Left: CT. Right: PSMA PET, same axial level, 18F tracer. PET matrix 200×200, 4.1 mm in-plane voxel size.
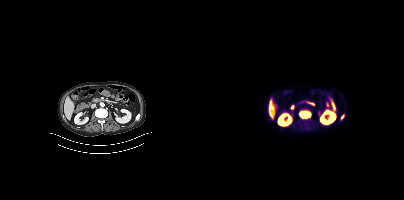
Coordinates are pixels of the whole 404×200 image, on the PET (right) panel. PSMA-avid tumor lesion bounding boxes (x1, y1, x2, y2): x1=299 y1=111 x2=310 y2=117 / x1=341 y1=115 x2=344 y2=119.